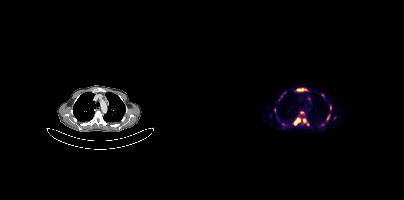
Findings: Coordinates are pixels of the whole 404×200 image, on the PET (right) panel. (showing 11 of 14 foci) PSMA-avid tumor lesion bounding boxes (x0,y0,x1,y1): [294,118,300,125]; [297,88,306,91]; [326,115,329,120]. Small PSMA-avid foci (2 to 4 PET voxels across) near (center x, center y): (304, 120); (302, 112); (322, 95); (330, 107); (274, 110); (281, 96); (308, 98); (284, 92).
- Two-panel axial: CT | PSMA PET, [68Ga]Ga-PSMA-11 tracer
- slice position z = -631 mm